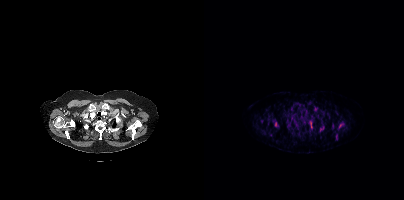
Coordinates are pixels of the whole 404×200 image, on the PET (right) panel. (showing 4 of 6 foci) PSMA-avid tumor lesion bounding boxes (x0, y0)-(x1, y1): (320, 127)-(323, 131); (339, 124)-(343, 127). Small PSMA-avid foci (2 to 4 PET voxels across) near (center x, center y): (315, 109); (275, 124).